Technique: Two-panel axial: CT | PSMA PET, 18F-PSMA tracer. slice position z = -198 mm.
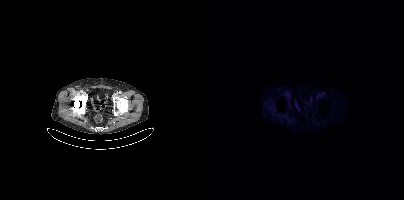
Findings: Negative for PSMA-avid disease on this slice.